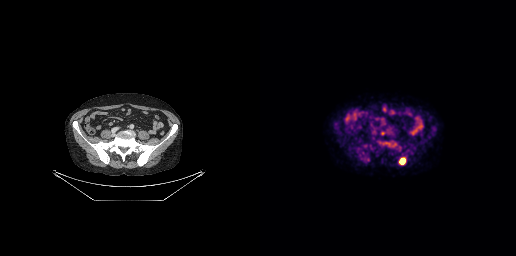
Coordinates are pixels of the whole 516×256 image, on the PET (right) panel. PSMA-avid tumor lesion bounding box (x0, y0)-(x1, y1): (399, 158)-(405, 164).